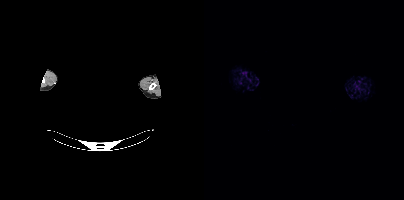
{"image_size":[404,200],"boxes_on":"pet_panel","coord_format":"x0,y0,x1,y1","psma_avid_lesions":false,"redaction":"privacy mask over head","modality":"PSMA PET/CT","view":"axial","tracer":"18F-PSMA"}